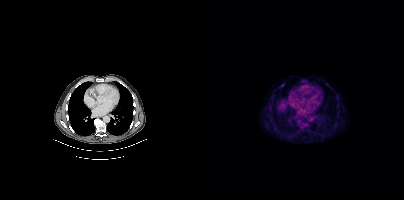
Left: CT. Right: PSMA PET, same axial level, [18F]PSMA-1007 tracer. Coordinates are pixels of the whole 404×200 image, on the PET (right) panel. Small PSMA-avid focus (2 to 4 PET voxels across) near (center x, center y): (282, 84).